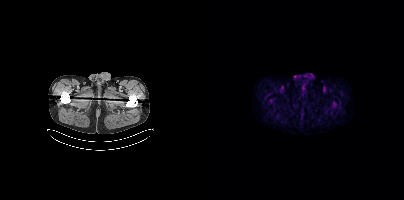
Negative for PSMA-avid disease on this slice. Paired axial CT (left) and PSMA PET (right), [18F]PSMA-1007 tracer. Acquired on Siemens Biograph mCT Flow 20. Slice 48 of 454.